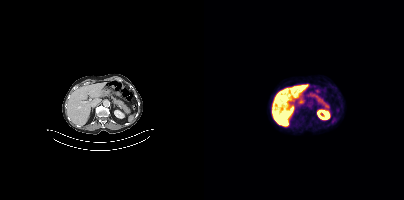
- Paired axial CT (left) and PSMA PET (right), 18F-PSMA tracer
- PET matrix 200×200, 4.1 mm in-plane voxel size
Findings: This slice has no annotated PSMA-avid lesion.